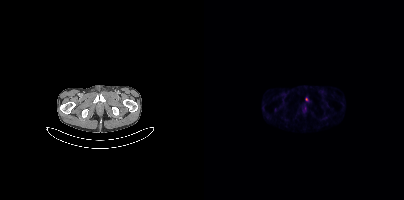
Coordinates are pixels of the whole 404×200 image, on the PET (right) panel. (showing 1 of 2 foci) Small PSMA-avid focus (2 to 4 PET voxels across) near (center x, center y): (306, 99).